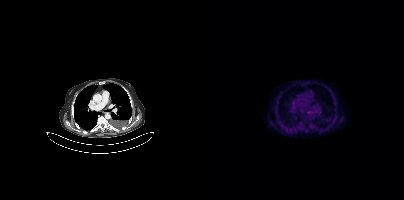
No tumor lesions annotated on this slice. Two-panel axial: CT | PSMA PET, 18F tracer. Slice position z = -1094 mm.